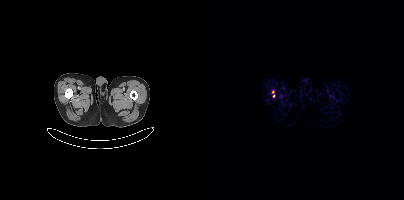
Two-panel axial: CT | PSMA PET, 18F tracer. Slice position z = -1033 mm. Coordinates are pixels of the whole 404×200 image, on the PET (right) panel. Small PSMA-avid foci (2 to 4 PET voxels across) near (center x, center y): (272, 91) (273, 95).